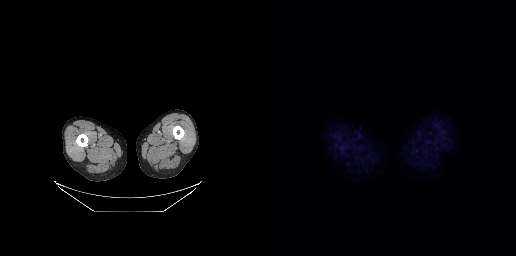
{"modality":"PSMA PET/CT","view":"axial","tracer":"18F-PSMA","image_size":[516,256],"boxes_on":"pet_panel","coord_format":"x0,y0,x1,y1","psma_avid_lesions":false}